Left: CT. Right: PSMA PET, same axial level, 18F tracer. Acquired on Siemens Biograph mCT Flow 20.
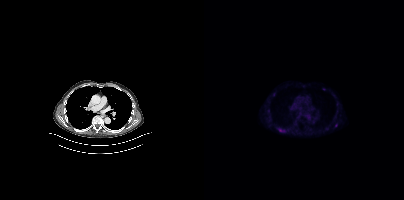
Coordinates are pixels of the whole 404×200 image, on the PET (right) panel. PSMA-avid tumor lesion bounding box (x0,y0,x1,y1): [279,129,284,131]. Small PSMA-avid focus (2 to 4 PET voxels across) near (center x, center y): (335, 125).